modality: PSMA PET/CT | tracer: 18F-PSMA | view: axial | PET matrix: 200×200
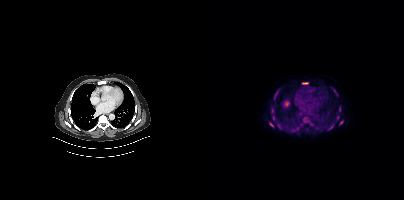
Coordinates are pixels of the whole 404×200 image, on the PET (right) panel. PSMA-avid tumor lesion bounding boxes (x0, y0)-(x1, y1): (271, 107)-(274, 112) / (272, 115)-(275, 120) / (328, 124)-(334, 130) / (269, 122)-(273, 127) / (302, 82)-(308, 84) / (331, 87)-(336, 92) / (339, 120)-(343, 124) / (277, 123)-(280, 127) / (337, 116)-(339, 120). Small PSMA-avid foci (2 to 4 PET voxels across) near (center x, center y): (278, 90) / (274, 97) / (339, 108) / (297, 128) / (293, 130).